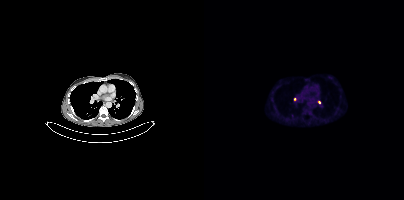
Left: CT. Right: PSMA PET, same axial level, 18F-PSMA tracer. Acquired on Siemens Biograph mCT Flow 20. Slice 296 of 448. Coordinates are pixels of the whole 404×200 image, on the PET (right) panel. (showing 2 of 5 foci) Small PSMA-avid foci (2 to 4 PET voxels across) near (center x, center y): (294, 99), (319, 102).